Paired axial CT (left) and PSMA PET (right), 68Ga-PSMA tracer. Slice position z = -1142 mm.
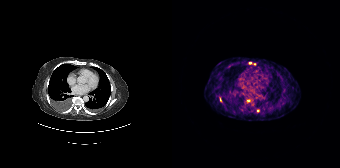
Coordinates are pixels of the whole 340×168 image, on the PET (right) panel. (showing 4 of 5 foci) PSMA-avid tumor lesion bounding box (x0, y0)-(x1, y1): (219, 97)-(221, 101). Small PSMA-avid foci (2 to 4 PET voxels across) near (center x, center y): (258, 110) / (250, 62) / (254, 64).